Two-panel axial: CT | PSMA PET, [18F]PSMA-1007 tracer. Slice 32 of 387. PET matrix 200×200, 4.1 mm in-plane voxel size.
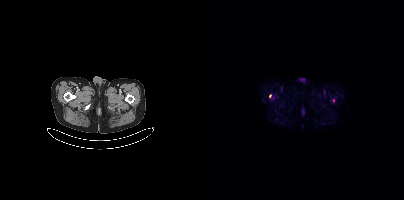
Coordinates are pixels of the whole 404×200 image, on the PET (right) panel. Small PSMA-avid foci (2 to 4 PET voxels across) near (center x, center y): (270, 95) | (333, 100).